Two-panel axial: CT | PSMA PET, 18F-PSMA tracer. Acquired on Siemens Biograph mCT Flow 20. PET matrix 200×200, 4.1 mm in-plane voxel size.
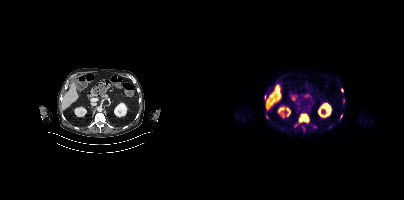
Coordinates are pixels of the whole 404×200 image, on the PET (right) panel. (showing 6 of 7 foci) PSMA-avid tumor lesion bounding boxes (x0,y0,x1,y1): [300,114,308,122]; [343,99,344,103]. Small PSMA-avid foci (2 to 4 PET voxels across) near (center x, center y): (266, 116); (341, 116); (264, 96); (303, 128).